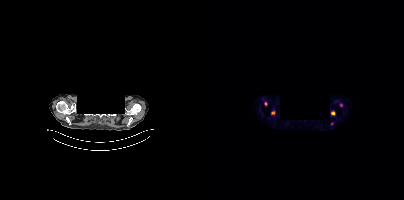
Findings: Coordinates are pixels of the whole 404×200 image, on the PET (right) panel. PSMA-avid tumor lesion bounding boxes (x0,y0,x1,y1): [331,111,335,115]; [271,111,275,114]. Small PSMA-avid foci (2 to 4 PET voxels across) near (center x, center y): (265, 103); (341, 105); (331, 123).
- privacy masking over the head, with the pixels inside a rectangle set to black
- Left: CT. Right: PSMA PET, same axial level, 18F-PSMA tracer
- slice 324 of 385
- PET matrix 200×200, 4.1 mm in-plane voxel size